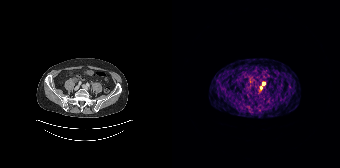
Coordinates are pixels of the whole 340×168 image, on the PET (right) panel. Small PSMA-avid focus (2 to 4 PET voxels across) near (center x, center y): (263, 83).
modality: PSMA PET/CT | tracer: [68Ga]Ga-PSMA-11 | view: axial